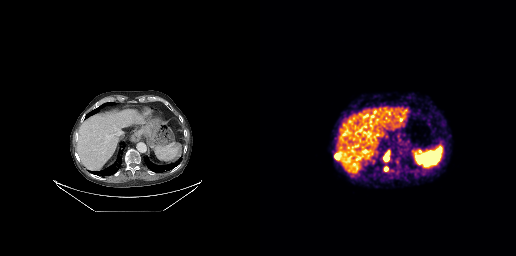
Coordinates are pixels of the whole 516×256 image, on the PET (right) panel. PSMA-avid tumor lesion bounding boxes (x0,y0,x1,y1): [384,150,390,160], [336,154,340,159], [384,166,388,171].
modality: PSMA PET/CT | tracer: 68Ga | view: axial